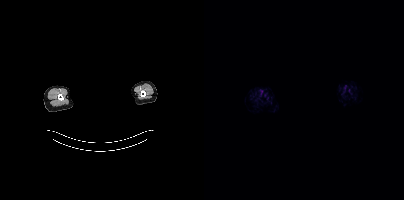
The face region was removed for patient privacy by blanking a rectangle over the head. Two-panel axial: CT | PSMA PET, 18F tracer. Acquired on Siemens Biograph mCT Flow 20. Slice position z = -1022 mm. PET matrix 200×200, 4.1 mm in-plane voxel size. No tumor lesions annotated on this slice.